Paired axial CT (left) and PSMA PET (right), 18F tracer.
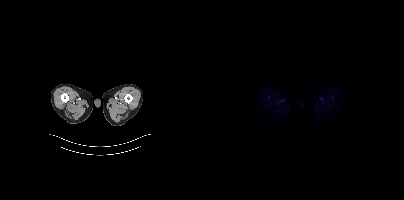
This slice has no annotated PSMA-avid lesion.